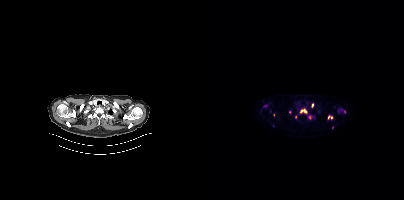
Left: CT. Right: PSMA PET, same axial level, 18F tracer. Acquired on Siemens Biograph mCT Flow 20. PET matrix 200×200, 4.1 mm in-plane voxel size.
Coordinates are pixels of the whole 404×200 image, on the PET (right) panel. PSMA-avid tumor lesion bounding boxes (partial; 6 more foci not listed):
| # | x0 | y0 | x1 | y1 |
|---|---|---|---|---|
| 1 | 300 | 109 | 307 | 113 |
Small PSMA-avid foci (2 to 4 PET voxels across) near (center x, center y): (312, 105); (344, 111); (273, 114).